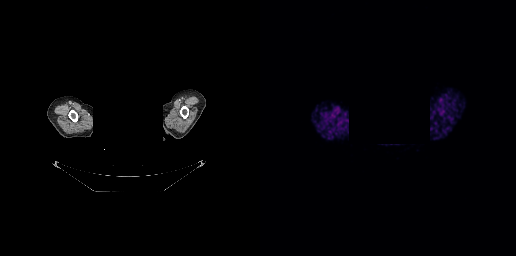
{"modality":"PSMA PET/CT","view":"axial","tracer":"68Ga-PSMA","image_size":[516,256],"boxes_on":"pet_panel","coord_format":"x0,y0,x1,y1","psma_avid_lesions":false,"redaction":"head region blacked out before release"}